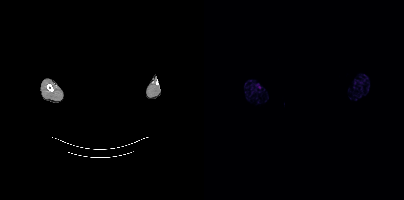
modality: PSMA PET/CT | tracer: 18F | view: axial | PET matrix: 200×200 | de-identification: head region blanked (face removed)
Negative for PSMA-avid disease on this slice.